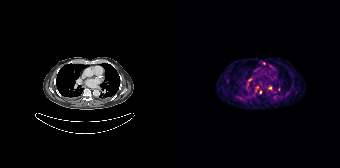
Left: CT. Right: PSMA PET, same axial level, [68Ga]Ga-PSMA-11 tracer. Slice 136 of 195. PET matrix 168×168, 4.1 mm in-plane voxel size. Coordinates are pixels of the whole 340×168 image, on the PET (right) panel. (showing 4 of 5 foci) Small PSMA-avid foci (2 to 4 PET voxels across) near (center x, center y): (269, 87) / (264, 63) / (260, 92) / (250, 79).